modality: PSMA PET/CT | tracer: [18F]PSMA-1007 | view: axial | PET matrix: 200×200
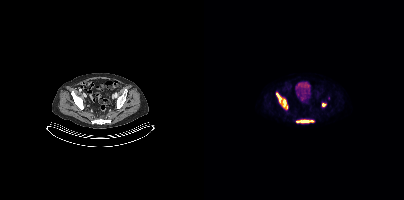
Coordinates are pixels of the whole 404×200 image, on the PET (right) panel. PSMA-avid tumor lesion bounding boxes (x0,y0,x1,y1): [276,93,287,108] [296,120,313,122]. Small PSMA-avid focus (2 to 4 PET voxels across) near (center x, center y): (323, 104).